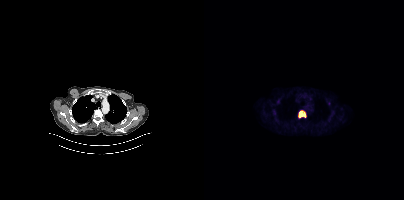
{"modality":"PSMA PET/CT","view":"axial","tracer":"18F-PSMA","image_size":[404,200],"boxes_on":"pet_panel","coord_format":"x0,y0,x1,y1","lesion_bboxes":[[298,110,306,117]]}